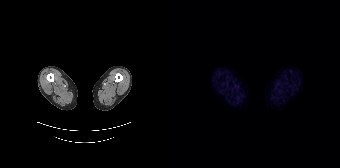
{"modality":"PSMA PET/CT","view":"axial","tracer":"68Ga","image_size":[340,168],"boxes_on":"pet_panel","coord_format":"x0,y0,x1,y1","psma_avid_lesions":false}